- Two-panel axial: CT | PSMA PET, 18F tracer
- slice 99 of 377
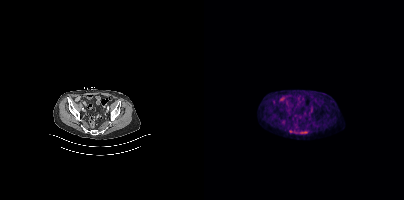
Findings: No tumor lesions annotated on this slice.